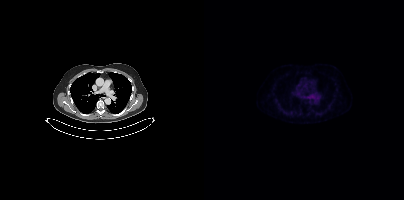
Findings: Only PSMA-avid lesion pieces thinner than 2 PET voxels on this slice (not listed).
- Left: CT. Right: PSMA PET, same axial level, 68Ga-PSMA tracer